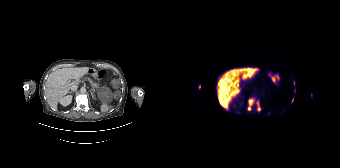
Findings: Coordinates are pixels of the whole 340×168 image, on the PET (right) panel. (showing 4 of 6 foci) PSMA-avid tumor lesion bounding boxes (x0, y0)-(x1, y1): (247, 97)-(260, 111); (292, 98)-(293, 102). Small PSMA-avid foci (2 to 4 PET voxels across) near (center x, center y): (199, 87); (294, 91).
- Paired axial CT (left) and PSMA PET (right), [18F]PSMA-1007 tracer
- slice position z = -1074 mm